modality: PSMA PET/CT | tracer: [18F]PSMA-1007 | view: axial | PET matrix: 200×200
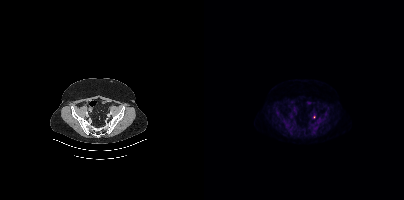
Only PSMA-avid lesion pieces thinner than 2 PET voxels on this slice (not listed).